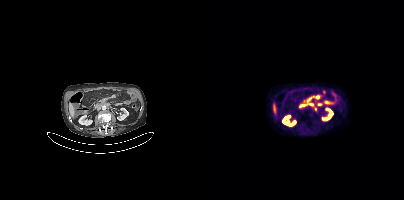
- Left: CT. Right: PSMA PET, same axial level, 18F-PSMA tracer
Findings: Coordinates are pixels of the whole 404×200 image, on the PET (right) panel. (showing 1 of 2 foci) PSMA-avid tumor lesion bounding box (x0, y0)-(x1, y1): (306, 95)-(320, 103).